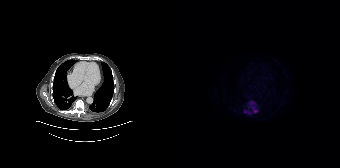
Coordinates are pixels of the whole 340×168 image, on the PET (right) panel. PSMA-avid tumor lesion bounding boxes:
| # | x0 | y0 | x1 | y1 |
|---|---|---|---|---|
| 1 | 252 | 107 | 257 | 112 |
| 2 | 250 | 101 | 254 | 104 |
| 3 | 244 | 111 | 250 | 113 |
Left: CT. Right: PSMA PET, same axial level, 18F tracer. Slice 113 of 165.